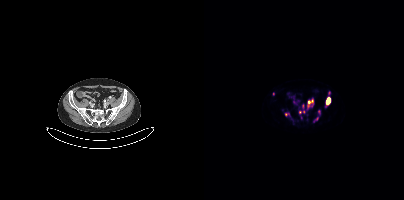
Technique: Paired axial CT (left) and PSMA PET (right), 68Ga-PSMA tracer. PET matrix 200×200, 4.1 mm in-plane voxel size.
Findings: Coordinates are pixels of the whole 404×200 image, on the PET (right) panel. (showing 7 of 10 foci) PSMA-avid tumor lesion bounding boxes (x1, y1, x2, y2): x1=307 y1=100 x2=312 y2=110 / x1=326 y1=98 x2=330 y2=105 / x1=318 y1=110 x2=320 y2=114. Small PSMA-avid foci (2 to 4 PET voxels across) near (center x, center y): (287, 114) / (273, 93) / (302, 105) / (299, 111).